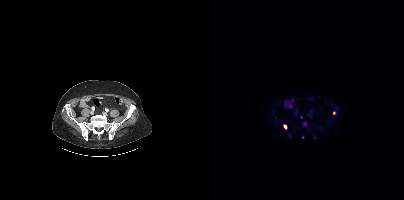
Coordinates are pixels of the whole 404×200 image, on the PET (right) panel. (showing 1 of 2 foci) Small PSMA-avid focus (2 to 4 PET voxels across) near (center x, center y): (284, 126).